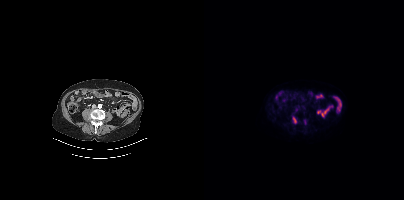
{"modality":"PSMA PET/CT","view":"axial","tracer":"[18F]PSMA-1007","image_size":[404,200],"boxes_on":"pet_panel","coord_format":"x0,y0,x1,y1","partial":true,"lesion_bboxes":[[293,117,296,123]]}